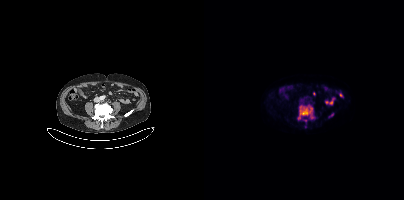
Coordinates are pixels of the whole 404×200 image, on the PET (right) panel. PSMA-avid tumor lesion bounding box (x0, y0)-(x1, y1): (298, 105)-(313, 119). Small PSMA-avid foci (2 to 4 PET voxels across) near (center x, center y): (332, 114) / (305, 120).